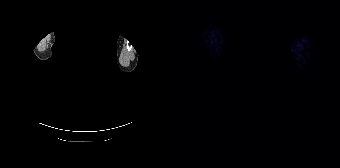
No tumor lesions annotated on this slice. Left: CT. Right: PSMA PET, same axial level, [18F]PSMA-1007 tracer. Slice 160 of 165. PET matrix 168×168, 4.1 mm in-plane voxel size. The face region was removed for patient privacy by blanking a rectangle over the head.